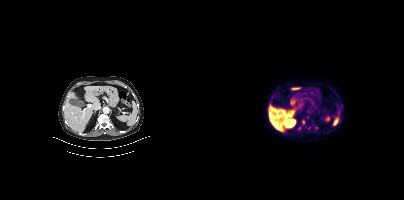
Coordinates are pixels of the whole 404×200 image, on the PET (right) panel. (showing 2 of 3 foci) PSMA-avid tumor lesion bounding box (x0,y0,x1,y1): [297,126,301,130]. Small PSMA-avid focus (2 to 4 PET voxels across) near (center x, center y): (303, 122).
modality: PSMA PET/CT | tracer: 18F-PSMA | view: axial | PET matrix: 200×200